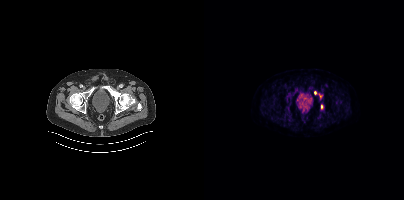
modality: PSMA PET/CT | tracer: 18F | view: axial | PET matrix: 200×200
Coordinates are pixels of the whole 404×200 image, on the PET (right) panel. PSMA-avid tumor lesion bounding boxes (x1, y1, x2, y2): x1=319 y1=94 x2=322 y2=99 / x1=321 y1=104 x2=323 y2=109. Small PSMA-avid focus (2 to 4 PET voxels across) near (center x, center y): (315, 92).